Technique: Two-panel axial: CT | PSMA PET, 18F tracer. slice 179 of 425. PET matrix 200×200, 4.1 mm in-plane voxel size.
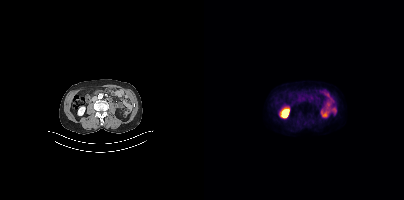
Findings: No PSMA-avid tumor lesions on this slice.